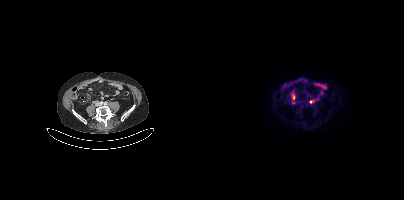
Technique: Paired axial CT (left) and PSMA PET (right), 18F tracer. PET matrix 200×200, 4.1 mm in-plane voxel size.
Findings: Coordinates are pixels of the whole 404×200 image, on the PET (right) panel. (showing 2 of 4 foci) Small PSMA-avid foci (2 to 4 PET voxels across) near (center x, center y): (293, 97) (310, 101).